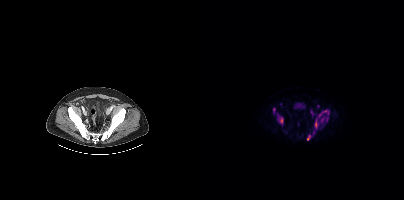
Two-panel axial: CT | PSMA PET, 18F-PSMA tracer. Slice position z = -950 mm. PET matrix 200×200, 4.1 mm in-plane voxel size. Coordinates are pixels of the whole 404×200 image, on the PET (right) panel. (showing 5 of 7 foci) PSMA-avid tumor lesion bounding boxes (x0,y0,x1,y1): [319,110,329,117] [315,119,318,127] [307,135,310,140] [280,118,282,122]. Small PSMA-avid focus (2 to 4 PET voxels across) near (center x, center y): (322, 120).